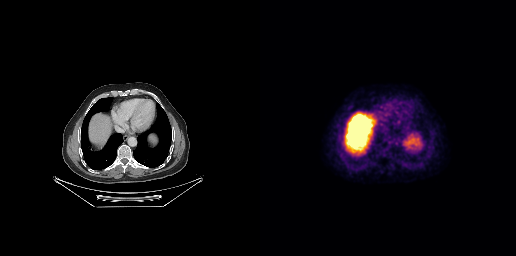
No tumor lesions annotated on this slice.